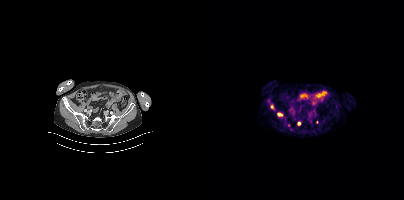
Coordinates are pixels of the whole 404×200 image, on the PET (right) panel. (showing 4 of 5 foci) PSMA-avid tumor lesion bounding boxes (x0,y0,x1,y1): [277,113,282,116], [297,121,301,125]. Small PSMA-avid foci (2 to 4 PET voxels across) near (center x, center y): (272, 106), (288, 125).